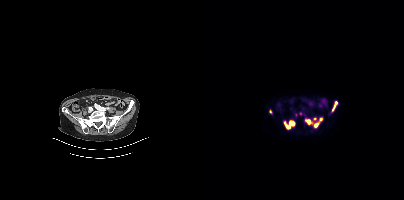
{"modality":"PSMA PET/CT","view":"axial","tracer":"68Ga","image_size":[404,200],"boxes_on":"pet_panel","coord_format":"x0,y0,x1,y1","lesion_bboxes":[[284,120,294,128],[312,118,322,127],[332,101,337,111]],"small_foci_centers":[[308,121],[296,115],[270,111],[299,113]]}